- Left: CT. Right: PSMA PET, same axial level, 68Ga-PSMA tracer
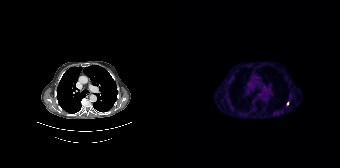
Findings: Coordinates are pixels of the whole 340×168 image, on the PET (right) panel. Small PSMA-avid foci (2 to 4 PET voxels across) near (center x, center y): (287, 103) / (282, 111) / (231, 79).